Left: CT. Right: PSMA PET, same axial level, 18F-PSMA tracer. PET matrix 200×200, 4.1 mm in-plane voxel size.
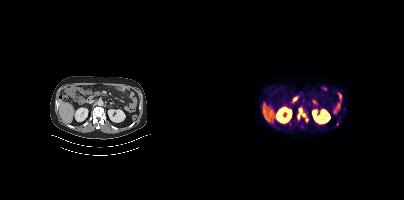
Coordinates are pixels of the whole 404×200 image, on the PET (right) panel. (showing 3 of 4 foci) PSMA-avid tumor lesion bounding box (x1, y1, x2, y2): x1=299 y1=108 x2=301 y2=112. Small PSMA-avid foci (2 to 4 PET voxels across) near (center x, center y): (303, 114) | (298, 116).